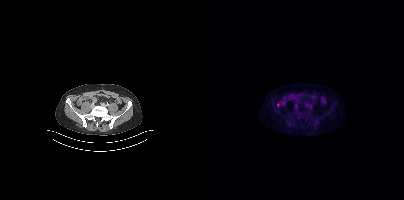
{"modality":"PSMA PET/CT","view":"axial","tracer":"[18F]PSMA-1007","image_size":[404,200],"boxes_on":"pet_panel","coord_format":"x0,y0,x1,y1","partial":true,"lesion_bboxes":[]}